Technique: Two-panel axial: CT | PSMA PET, 18F tracer. acquired on Siemens Biograph mCT Flow 20.
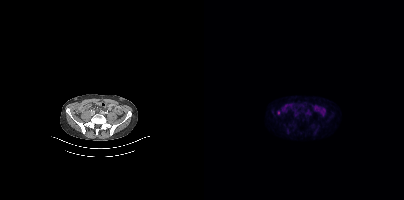
Findings: Coordinates are pixels of the whole 404×200 image, on the PET (right) panel. Small PSMA-avid focus (2 to 4 PET voxels across) near (center x, center y): (278, 112).